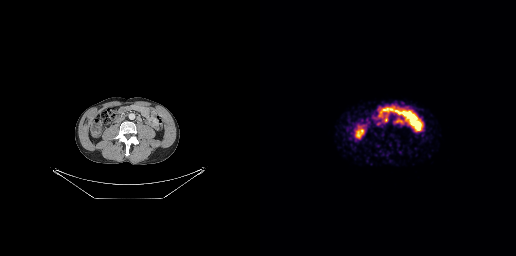
{"modality":"PSMA PET/CT","view":"axial","tracer":"[68Ga]Ga-PSMA-11","image_size":[516,256],"boxes_on":"pet_panel","coord_format":"x0,y0,x1,y1","lesion_bboxes":[],"small_foci_centers":[[378,123],[386,120]]}